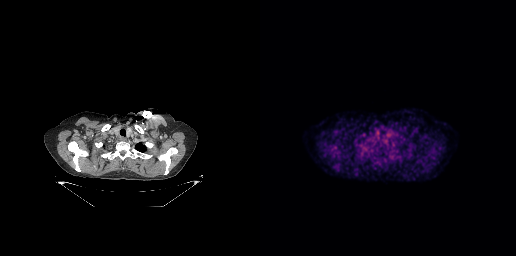
Technique: Left: CT. Right: PSMA PET, same axial level, 18F tracer.
Findings: This slice has no annotated PSMA-avid lesion.